Paired axial CT (left) and PSMA PET (right), [18F]PSMA-1007 tracer. Acquired on Siemens Biograph 64-4R TruePoint. Slice 77 of 165.
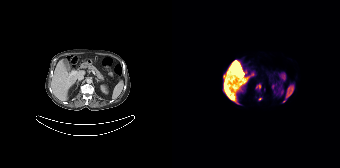
Coordinates are pixels of the whole 340×168 image, on the PET (right) panel. PSMA-avid tumor lesion bounding boxes:
| # | x0 | y0 | x1 | y1 |
|---|---|---|---|---|
| 1 | 256 | 84 | 261 | 89 |
Small PSMA-avid focus (2 to 4 PET voxels across) near (center x, center y): (259, 99).